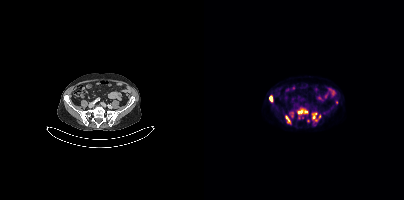
modality: PSMA PET/CT | tracer: [18F]PSMA-1007 | view: axial | PET matrix: 200×200
Coordinates are pixels of the whole 404×200 image, on the PET (right) panel. (showing 6 of 8 foci) PSMA-avid tumor lesion bounding boxes (x0,y0,x1,y1): [297,108,307,114]; [312,113,316,119]; [285,115,290,123]; [269,95,272,101]. Small PSMA-avid foci (2 to 4 PET voxels across) near (center x, center y): (319, 116); (336, 102).